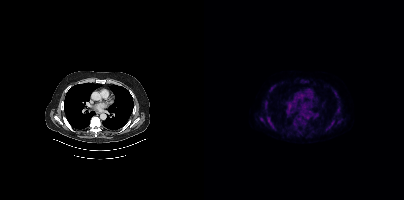
{"image_size":[404,200],"boxes_on":"pet_panel","coord_format":"x0,y0,x1,y1","partial":true,"lesion_bboxes":[[293,119,301,127],[266,116,272,125],[270,84,276,90],[264,101,268,106],[331,119,334,125]],"small_foci_centers":[[327,129],[304,81],[260,119],[337,112],[274,128],[337,96]],"modality":"PSMA PET/CT","view":"axial","tracer":"18F"}